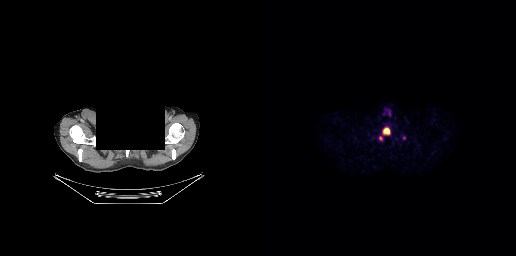
{"modality":"PSMA PET/CT","view":"axial","tracer":"18F-PSMA","image_size":[516,256],"boxes_on":"pet_panel","coord_format":"x0,y0,x1,y1","redaction":"head region blanked (face removed)","partial":true,"lesion_bboxes":[[382,127,390,135],[379,136,382,140]]}